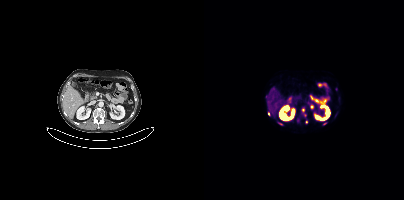
Coordinates are pixels of the whole 404×200 image, on the PET (right) panel. (showing 6 of 7 foci) PSMA-avid tumor lesion bounding box (x1, y1, x2, y2): x1=296 y1=118 x2=299 y2=122. Small PSMA-avid foci (2 to 4 PET voxels across) near (center x, center y): (324, 123) / (268, 113) / (281, 124) / (302, 110) / (306, 121). Left: CT. Right: PSMA PET, same axial level, 68Ga-PSMA tracer. Slice position z = -1227 mm. PET matrix 200×200, 4.1 mm in-plane voxel size.